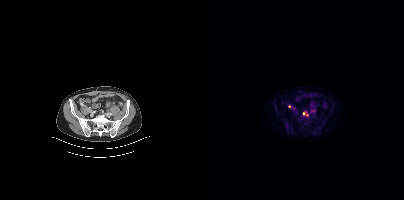
Technique: Two-panel axial: CT | PSMA PET, 18F tracer. slice position z = -1438 mm.
Findings: Coordinates are pixels of the whole 404×200 image, on the PET (right) panel. (showing 3 of 4 foci) Small PSMA-avid foci (2 to 4 PET voxels across) near (center x, center y): (303, 113) / (307, 114) / (289, 106).